de-identification: privacy mask over head | modality: PSMA PET/CT | tracer: 68Ga-PSMA | view: axial
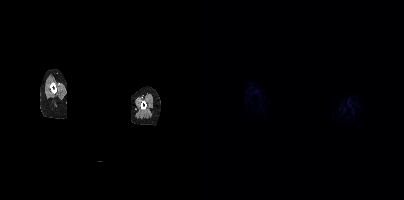
This slice has no annotated PSMA-avid lesion.